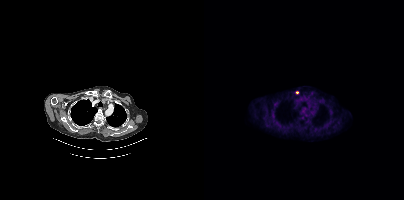
Coordinates are pixels of the whole 404×200 image, on the PET (right) panel. Small PSMA-avid focus (2 to 4 PET voxels across) near (center x, center y): (297, 92).